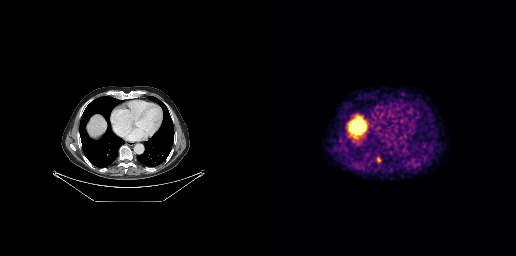
{"image_size":[516,256],"boxes_on":"pet_panel","coord_format":"x0,y0,x1,y1","lesion_bboxes":[],"small_foci_centers":[[378,159]],"modality":"PSMA PET/CT","view":"axial","tracer":"[68Ga]Ga-PSMA-11"}